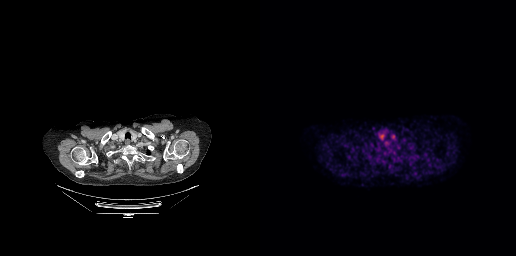
modality: PSMA PET/CT | tracer: 18F-PSMA | view: axial
No tumor lesions annotated on this slice.